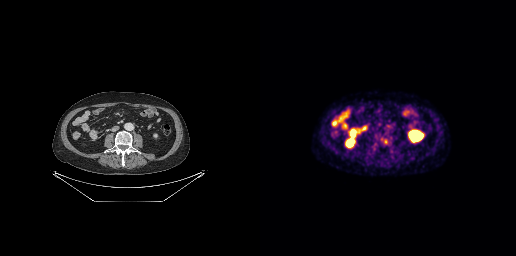
Coordinates are pixels of the whole 516×256 image, on the PET (right) panel. Small PSMA-avid focus (2 to 4 PET voxels across) near (center x, center y): (386, 141).
modality: PSMA PET/CT | tracer: 18F | view: axial | PET matrix: 256×256